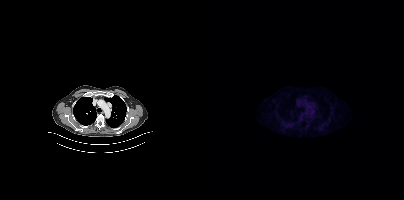
Negative for PSMA-avid disease on this slice. Left: CT. Right: PSMA PET, same axial level, 18F tracer. Slice 312 of 411.